Technique: Two-panel axial: CT | PSMA PET, 18F tracer. acquired on Siemens Biograph mCT Flow 20. PET matrix 200×200, 4.1 mm in-plane voxel size.
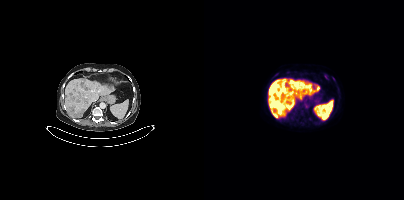
Findings: Coordinates are pixels of the whole 404×200 image, on the PET (right) panel. PSMA-avid tumor lesion bounding box (x0, y0)-(x1, y1): (268, 89)-(273, 94). Small PSMA-avid foci (2 to 4 PET voxels across) near (center x, center y): (278, 84) | (279, 113) | (275, 114).